- Paired axial CT (left) and PSMA PET (right), 18F tracer
- acquired on Siemens Biograph mCT Flow 20
- slice position z = -861 mm
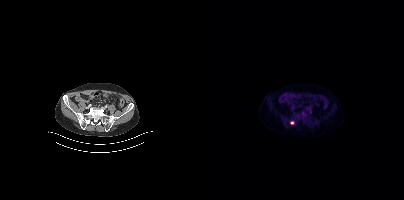
Findings: Coordinates are pixels of the whole 404×200 image, on the PET (right) panel. Small PSMA-avid focus (2 to 4 PET voxels across) near (center x, center y): (291, 122).